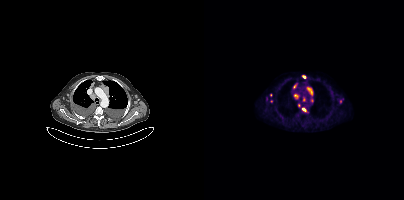
{"modality":"PSMA PET/CT","view":"axial","tracer":"18F-PSMA","image_size":[404,200],"boxes_on":"pet_panel","coord_format":"x0,y0,x1,y1","partial":true,"lesion_bboxes":[[307,87,312,95],[294,94,298,98],[302,107,306,111],[302,75,306,78]],"small_foci_centers":[[294,86],[271,95],[303,99],[271,101],[298,105]]}